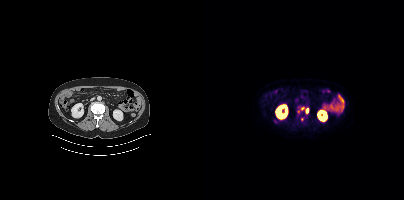
Left: CT. Right: PSMA PET, same axial level, [18F]PSMA-1007 tracer. Slice position z = -750 mm. Coordinates are pixels of the whole 404×200 image, on the PET (right) panel. (showing 2 of 3 foci) PSMA-avid tumor lesion bounding box (x1, y1, x2, y2): x1=306 y1=108 x2=308 y2=113. Small PSMA-avid focus (2 to 4 PET voxels across) near (center x, center y): (302, 108).